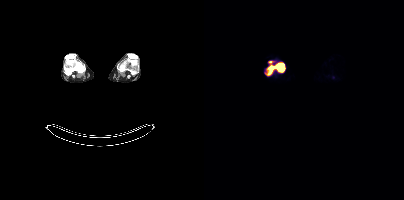
{"image_size":[404,200],"boxes_on":"pet_panel","coord_format":"x0,y0,x1,y1","lesion_bboxes":[[267,61,285,75]],"modality":"PSMA PET/CT","view":"axial","tracer":"[18F]PSMA-1007"}